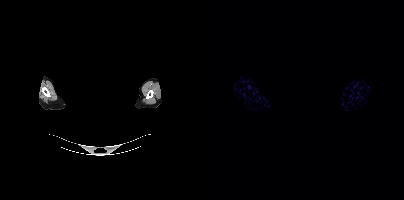
The face region was removed for patient privacy by blanking a rectangle over the head. Paired axial CT (left) and PSMA PET (right), 68Ga tracer. Acquired on Siemens Biograph mCT Flow 20. Negative for PSMA-avid disease on this slice.